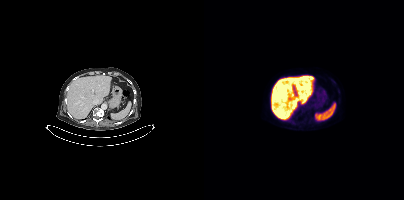
{"image_size":[404,200],"boxes_on":"pet_panel","coord_format":"x0,y0,x1,y1","psma_avid_lesions":false,"modality":"PSMA PET/CT","view":"axial","tracer":"18F-PSMA"}